Technique: Two-panel axial: CT | PSMA PET, 18F tracer. slice 187 of 423.
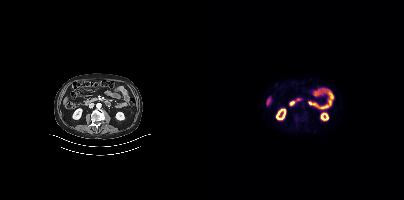
Findings: This slice has no annotated PSMA-avid lesion.